- Paired axial CT (left) and PSMA PET (right), 18F tracer
- slice position z = -785 mm
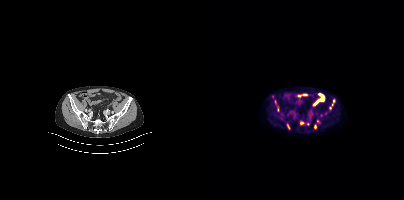
Findings: Coordinates are pixels of the whole 404×200 image, on the PET (right) panel. (showing 4 of 9 foci) PSMA-avid tumor lesion bounding box (x1, y1, x2, y2): x1=329 y1=99 x2=335 y2=109. Small PSMA-avid foci (2 to 4 PET voxels across) near (center x, center y): (301, 123); (315, 126); (289, 128).